Paired axial CT (left) and PSMA PET (right), 18F tracer. PET matrix 200×200, 4.1 mm in-plane voxel size.
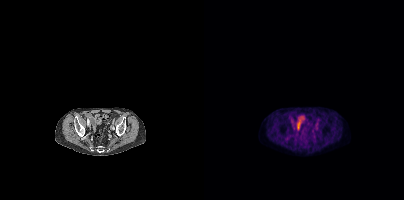
This slice has no annotated PSMA-avid lesion.